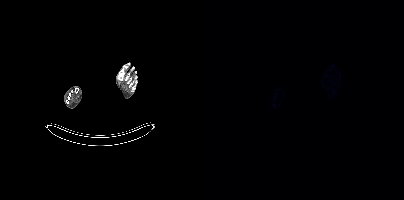
This slice has no annotated PSMA-avid lesion.